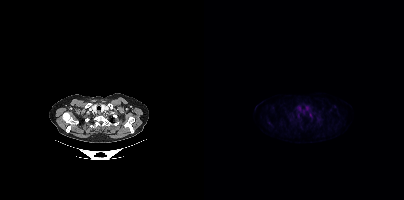
Technique: Left: CT. Right: PSMA PET, same axial level, 18F tracer. acquired on Siemens Biograph mCT Flow 20.
Findings: This slice has no annotated PSMA-avid lesion.